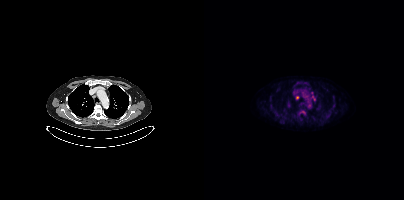
{"image_size":[404,200],"boxes_on":"pet_panel","coord_format":"x0,y0,x1,y1","partial":true,"lesion_bboxes":[[299,110,305,114]],"small_foci_centers":[[297,97],[309,88],[333,104]],"modality":"PSMA PET/CT","view":"axial","tracer":"[18F]PSMA-1007"}